Technique: Two-panel axial: CT | PSMA PET, [18F]PSMA-1007 tracer. acquired on Siemens Biograph 64-4R TruePoint. slice 151 of 165.
Note: The face region was removed for patient privacy by blanking a rectangle over the head.
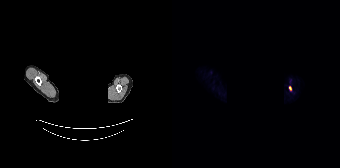
Findings: Coordinates are pixels of the whole 340×168 image, on the PET (right) panel. Small PSMA-avid focus (2 to 4 PET voxels across) near (center x, center y): (290, 87).